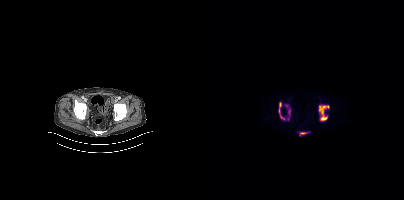
{"image_size":[404,200],"boxes_on":"pet_panel","coord_format":"x0,y0,x1,y1","partial":true,"lesion_bboxes":[[319,105,329,120],[278,102,284,119],[300,132,306,135],[288,110,290,114]],"small_foci_centers":[[286,105]],"modality":"PSMA PET/CT","view":"axial","tracer":"[18F]PSMA-1007"}